Paired axial CT (left) and PSMA PET (right), [18F]PSMA-1007 tracer. Slice 68 of 263. PET matrix 256×256, 2.7 mm in-plane voxel size.
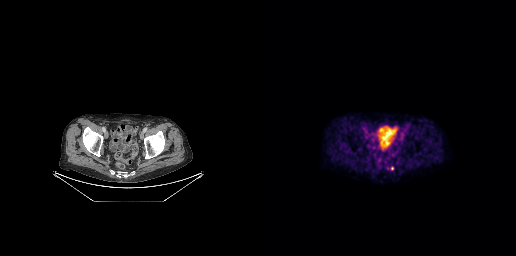
Coordinates are pixels of the whole 516×256 image, on the PET (right) panel. Small PSMA-avid focus (2 to 4 PET voxels across) near (center x, center y): (392, 168).